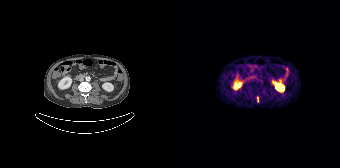
{"modality":"PSMA PET/CT","view":"axial","tracer":"[68Ga]Ga-PSMA-11","image_size":[340,168],"boxes_on":"pet_panel","coord_format":"x0,y0,x1,y1","lesion_bboxes":[[257,97,258,102]]}